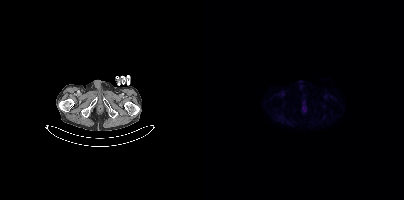
Left: CT. Right: PSMA PET, same axial level, [18F]PSMA-1007 tracer. Slice position z = -1528 mm. No PSMA-avid tumor lesions on this slice.